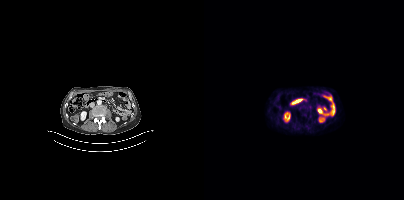
{"modality":"PSMA PET/CT","view":"axial","tracer":"18F","image_size":[404,200],"boxes_on":"pet_panel","coord_format":"x0,y0,x1,y1","psma_avid_lesions":false}